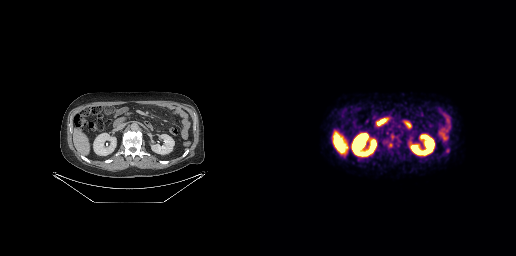
Coordinates are pixels of the whole 516×256 image, on the PET (right) panel. (showing 2 of 3 foci) PSMA-avid tumor lesion bounding box (x1, y1, x2, y2): x1=389 y1=143 x2=392 y2=147. Small PSMA-avid focus (2 to 4 PET voxels across) near (center x, center y): (447, 150).